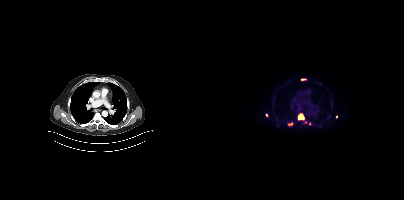
Left: CT. Right: PSMA PET, same axial level, 18F tracer. Slice 283 of 395.
Coordinates are pixels of the whole 404×200 image, on the PET (right) panel. PSMA-avid tumor lesion bounding boxes (partial; 1 more focus not listed):
| # | x0 | y0 | x1 | y1 |
|---|---|---|---|---|
| 1 | 298 | 113 | 304 | 120 |
| 2 | 288 | 122 | 292 | 125 |
| 3 | 301 | 78 | 306 | 80 |
Small PSMA-avid foci (2 to 4 PET voxels across) near (center x, center y): (266, 115); (336, 116); (309, 123).